modality: PSMA PET/CT | tracer: 18F-PSMA | view: axial
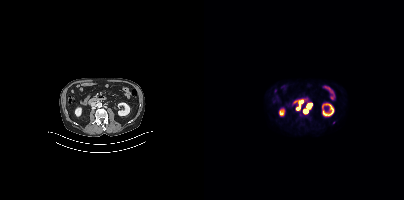
Coordinates are pixels of the whole 404×200 image, on the PET (right) panel. PSMA-avid tumor lesion bounding boxes (x0,y0,x1,y1): [304,103,311,112], [297,105,300,109]. Small PSMA-avid foci (2 to 4 PET voxels across) near (center x, center y): (300, 102), (333, 122).